Technique: Left: CT. Right: PSMA PET, same axial level, [18F]PSMA-1007 tracer. acquired on Siemens Biograph mCT Flow 20. slice 296 of 401. PET matrix 200×200, 4.1 mm in-plane voxel size.
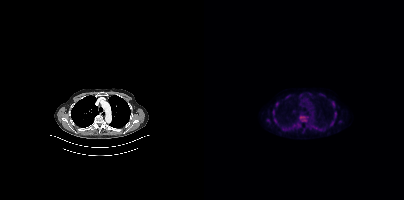
Findings: Coordinates are pixels of the whole 404×200 image, on the PET (right) panel. PSMA-avid tumor lesion bounding boxes (x1, y1, x2, y2): x1=332 y1=101 x2=334 y2=106; x1=335 y1=112 x2=336 y2=117; x1=276 y1=102 x2=278 y2=106; x1=273 y1=110 x2=274 y2=114. Small PSMA-avid foci (2 to 4 PET voxels across) near (center x, center y): (275, 120); (268, 120).